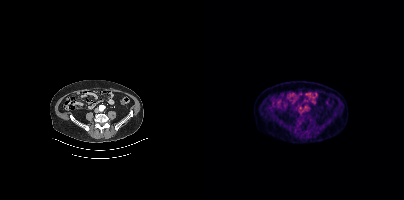
Coordinates are pixels of the whole 404×200 image, on the PET (right) panel. Small PSMA-avid focus (2 to 4 PET voxels across) near (center x, center y): (300, 107).